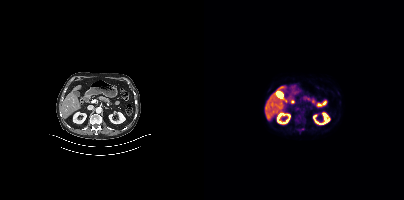
No tumor lesions annotated on this slice.